Left: CT. Right: PSMA PET, same axial level, [18F]PSMA-1007 tracer. Acquired on Siemens Biograph mCT Flow 20.
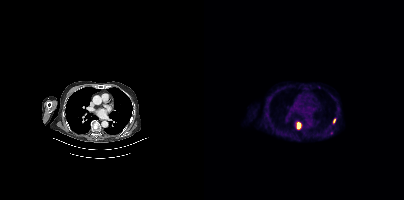
Coordinates are pixels of the whole 404×200 image, on the PET (right) panel. PSMA-avid tumor lesion bounding boxes (partial; 1 more focus not listed):
| # | x0 | y0 | x1 | y1 |
|---|---|---|---|---|
| 1 | 297 | 122 | 301 | 129 |
| 2 | 333 | 118 | 335 | 123 |